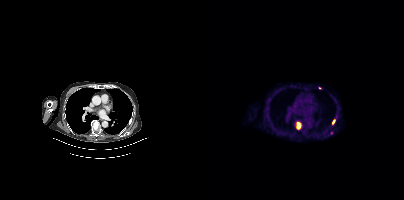
Coordinates are pixels of the whole 404×200 image, on the PET (right) panel. PSMA-avid tumor lesion bounding boxes (x0,y0,x1,y1): [296,122,301,129] [332,119,335,125]. Small PSMA-avid foci (2 to 4 PET voxels across) near (center x, center y): (320, 87) (331, 132). Paired axial CT (left) and PSMA PET (right), 18F-PSMA tracer. Acquired on Siemens Biograph mCT Flow 20. Slice position z = 154 mm. PET matrix 200×200, 4.1 mm in-plane voxel size.